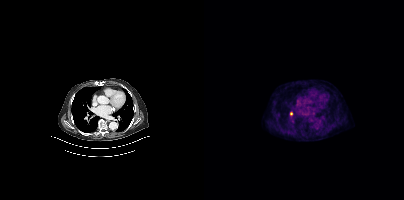
Coordinates are pixels of the whole 404×200 image, on the PET (right) panel. Small PSMA-avid focus (2 to 4 PET voxels across) near (center x, center y): (291, 113).